Two-panel axial: CT | PSMA PET, 18F-PSMA tracer. PET matrix 256×256, 2.7 mm in-plane voxel size.
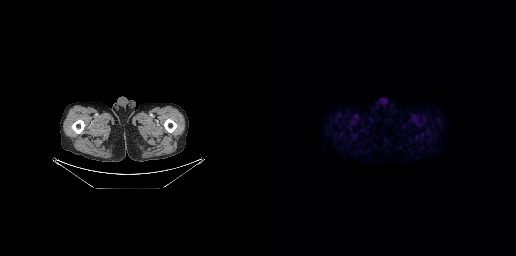
No PSMA-avid tumor lesions on this slice.